Left: CT. Right: PSMA PET, same axial level, [68Ga]Ga-PSMA-11 tracer. PET matrix 256×256, 2.7 mm in-plane voxel size.
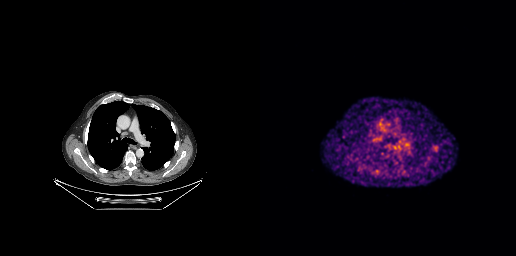
Coordinates are pixels of the whole 516×256 image, on the PET (right) panel. PSMA-avid tumor lesion bounding box (x1, y1, x2, y2): x1=434 y1=145 x2=438 y2=149.